Left: CT. Right: PSMA PET, same axial level, 68Ga tracer. Slice position z = -691 mm.
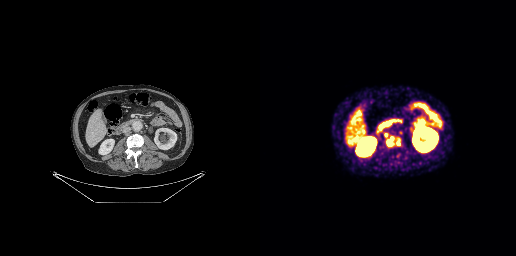
Coordinates are pixels of the whole 516×256 image, on the PET (right) panel. PSMA-avid tumor lesion bounding box (x0,y0,x1,y1): [387,136,401,146]. Small PSMA-avid focus (2 to 4 PET voxels across) near (center x, center y): (385, 134).